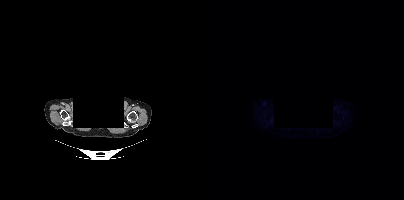
No PSMA-avid tumor lesions on this slice. Two-panel axial: CT | PSMA PET, 18F tracer. Acquired on Siemens Biograph mCT Flow 20. PET matrix 200×200, 4.1 mm in-plane voxel size. De-identified by setting a box covering the face to black before release.